Technique: Paired axial CT (left) and PSMA PET (right), [18F]PSMA-1007 tracer. acquired on Siemens Biograph mCT Flow 20. PET matrix 200×200, 4.1 mm in-plane voxel size.
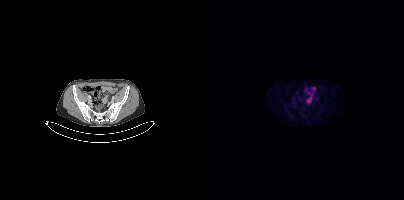
Findings: Negative for PSMA-avid disease on this slice.